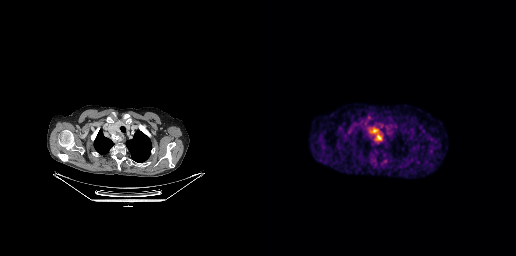
Coordinates are pixels of the whole 516×256 image, on the PET (right) panel. PSMA-avid tumor lesion bounding box (x0, y0)-(x1, y1): (368, 126)-(383, 143).